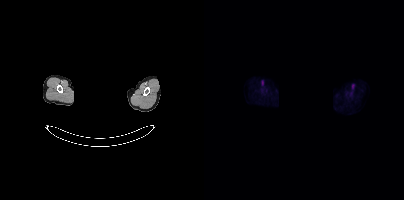
No tumor lesions annotated on this slice. Two-panel axial: CT | PSMA PET, [18F]PSMA-1007 tracer. Slice position z = -869 mm. The face region was removed for patient privacy by blanking a rectangle over the head.